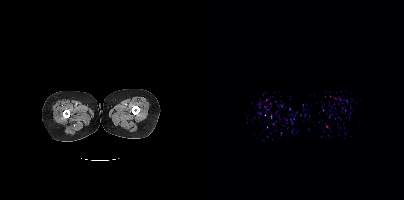
{"modality":"PSMA PET/CT","view":"axial","tracer":"68Ga-PSMA","image_size":[404,200],"boxes_on":"pet_panel","coord_format":"x0,y0,x1,y1","psma_avid_lesions":false}